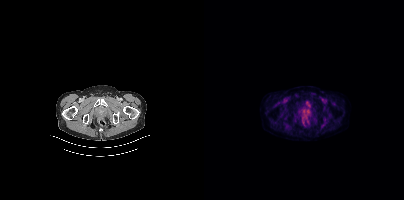
Coordinates are pixels of the whole 404×200 image, on the PET (right) panel. Small PSMA-avid focus (2 to 4 PET voxels across) near (center x, center y): (307, 111).